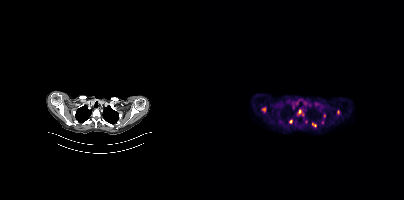
Left: CT. Right: PSMA PET, same axial level, 18F tracer. Slice position z = -403 mm. PET matrix 200×200, 4.1 mm in-plane voxel size. Coordinates are pixels of the whole 404×200 image, on the PET (right) panel. (showing 6 of 8 foci) PSMA-avid tumor lesion bounding boxes (x0, y0)-(x1, y1): (262, 107)-(265, 111) | (312, 123)-(316, 126) | (337, 110)-(339, 114). Small PSMA-avid foci (2 to 4 PET voxels across) near (center x, center y): (299, 111) | (324, 115) | (291, 121).